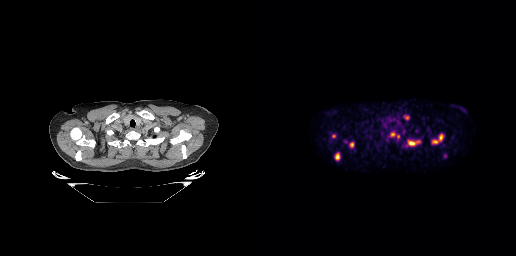
Paired axial CT (left) and PSMA PET (right), 18F tracer. Slice 251 of 299. PET matrix 256×256, 2.7 mm in-plane voxel size. Coordinates are pixels of the whole 516×256 image, on the PET (right) panel. (showing 9 of 10 foci) PSMA-avid tumor lesion bounding boxes (x1, y1, x2, y2): x1=431 y1=133 x2=444 y2=144 / x1=408 y1=140 x2=420 y2=145 / x1=334 y1=152 x2=340 y2=160 / x1=349 y1=142 x2=354 y2=148 / x1=404 y1=115 x2=409 y2=119 / x1=390 y1=132 x2=395 y2=136. Small PSMA-avid foci (2 to 4 PET voxels across) near (center x, center y): (333, 135) / (398, 136) / (345, 141).